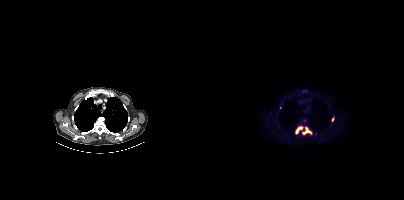
Technique: Paired axial CT (left) and PSMA PET (right), 18F tracer. slice 327 of 435. PET matrix 200×200, 4.1 mm in-plane voxel size.
Findings: Coordinates are pixels of the whole 404×200 image, on the PET (right) panel. PSMA-avid tumor lesion bounding boxes (x1, y1, x2, y2): x1=302 y1=127 x2=311 y2=134; x1=296 y1=126 x2=303 y2=133. Small PSMA-avid foci (2 to 4 PET voxels across) near (center x, center y): (332, 119); (280, 107).